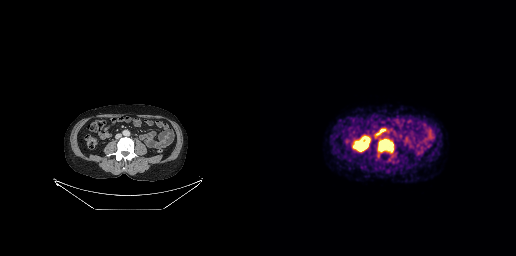
{"modality":"PSMA PET/CT","view":"axial","tracer":"[18F]PSMA-1007","image_size":[516,256],"boxes_on":"pet_panel","coord_format":"x0,y0,x1,y1","lesion_bboxes":[[378,139,393,152]]}